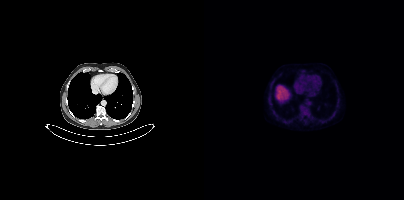
- Left: CT. Right: PSMA PET, same axial level, 18F tracer
- slice 236 of 393
Findings: Negative for PSMA-avid disease on this slice.